modality: PSMA PET/CT | tracer: 68Ga | view: axial
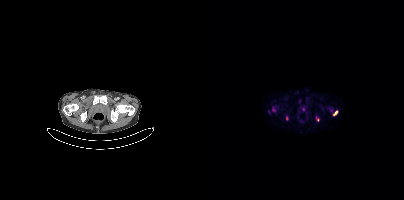
Coordinates are pixels of the whole 404×200 image, on the PET (right) panel. PSMA-avid tumor lesion bounding box (x0, y0)-(x1, y1): (333, 111)-(337, 115). Small PSMA-avid foci (2 to 4 PET voxels across) near (center x, center y): (317, 119) | (286, 118).